The head region is masked for de-identification. Paired axial CT (left) and PSMA PET (right), 18F tracer. Slice position z = -177 mm. PET matrix 200×200, 4.1 mm in-plane voxel size.
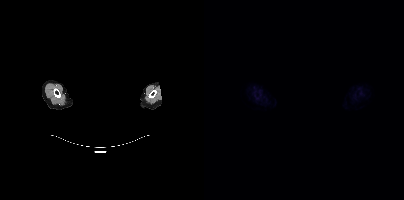
This slice has no annotated PSMA-avid lesion.